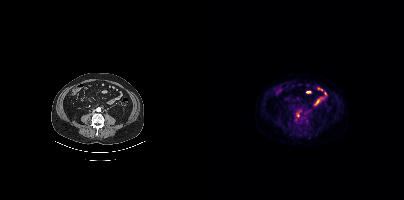
{"modality":"PSMA PET/CT","view":"axial","tracer":"18F-PSMA","image_size":[404,200],"boxes_on":"pet_panel","coord_format":"x0,y0,x1,y1","lesion_bboxes":[],"small_foci_centers":[[298,114],[296,119],[306,120]]}